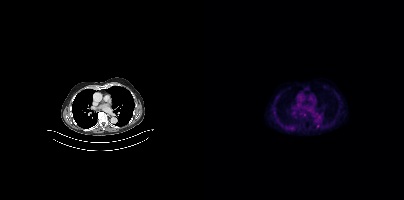
Coordinates are pixels of the whole 404×200 image, on the PET (right) panel. Small PSMA-avid focus (2 to 4 PET voxels across) near (center x, center y): (318, 124).